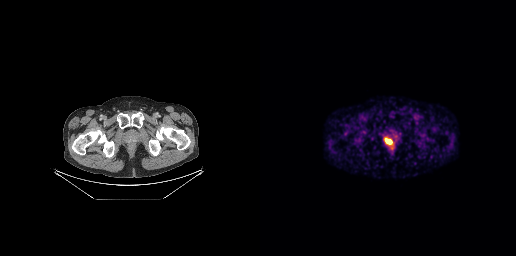
modality: PSMA PET/CT | tracer: 68Ga | view: axial
Coordinates are pixels of the whole 516×256 image, on the PET (right) panel. PSMA-avid tumor lesion bounding box (x0,y0,x1,y1): [385,138,392,144].